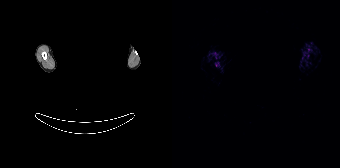
No tumor lesions annotated on this slice. Paired axial CT (left) and PSMA PET (right), 68Ga-PSMA tracer. Acquired on Siemens Biograph 64-4R TruePoint. PET matrix 168×168, 4.1 mm in-plane voxel size. Facial anatomy redacted by setting a rectangular region of the head to black.